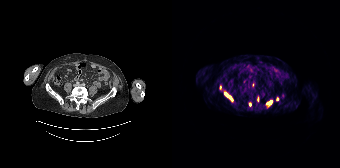
Paired axial CT (left) and PSMA PET (right), [68Ga]Ga-PSMA-11 tracer.
Coordinates are pixels of the whole 340×168 image, on the PET (right) panel. PSMA-avid tumor lesion bounding boxes (partial; 4 more foci not listed):
| # | x0 | y0 | x1 | y1 |
|---|---|---|---|---|
| 1 | 225 | 93 | 232 | 99 |
Small PSMA-avid foci (2 to 4 PET voxels across) near (center x, center y): (271, 102); (249, 104).